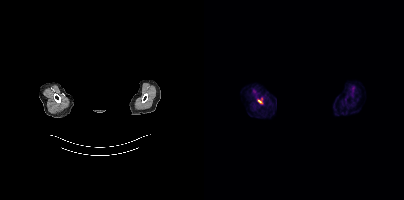
Coordinates are pixels of the whole 404×200 image, on the PET (right) panel. Small PSMA-avid focus (2 to 4 PET voxels across) near (center x, center y): (259, 100). A rectangle over the head was blacked out to remove identifiable facial features. Two-panel axial: CT | PSMA PET, 18F tracer. Acquired on Siemens Biograph mCT Flow 20. PET matrix 200×200, 4.1 mm in-plane voxel size.